modality: PSMA PET/CT | tracer: 68Ga | view: axial | PET matrix: 200×200
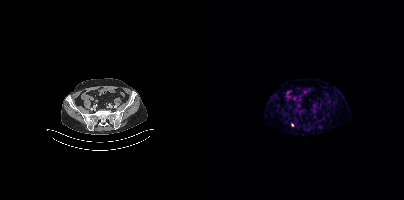
Coordinates are pixels of the whole 404×200 image, on the PET (right) panel. Small PSMA-avid focus (2 to 4 PET voxels across) near (center x, center y): (292, 125).